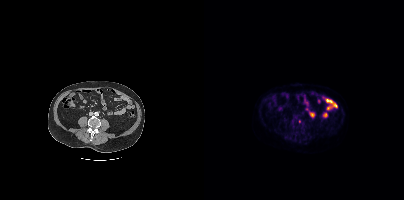
Technique: Paired axial CT (left) and PSMA PET (right), 18F-PSMA tracer. acquired on Siemens Biograph mCT Flow 20. PET matrix 200×200, 4.1 mm in-plane voxel size.
Findings: Coordinates are pixels of the whole 404×200 image, on the PET (right) panel. Small PSMA-avid focus (2 to 4 PET voxels across) near (center x, center y): (299, 121).